modality: PSMA PET/CT | tracer: 18F | view: axial | PET matrix: 200×200
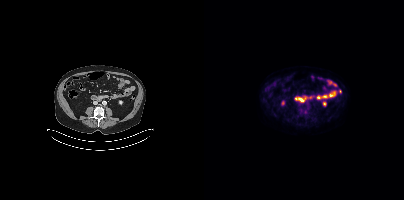
No tumor lesions annotated on this slice.